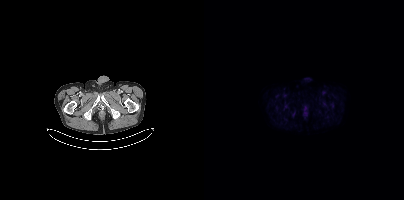
- Two-panel axial: CT | PSMA PET, [18F]PSMA-1007 tracer
- acquired on Siemens Biograph mCT Flow 20
- slice 37 of 403
Findings: Coordinates are pixels of the whole 404×200 image, on the PET (right) panel. (showing 1 of 2 foci) Small PSMA-avid focus (2 to 4 PET voxels across) near (center x, center y): (305, 113).